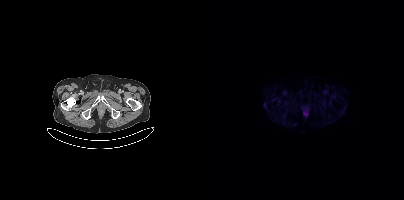
{"image_size":[404,200],"boxes_on":"pet_panel","coord_format":"x0,y0,x1,y1","psma_avid_lesions":false,"modality":"PSMA PET/CT","view":"axial","tracer":"18F-PSMA"}